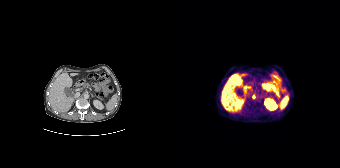
- Left: CT. Right: PSMA PET, same axial level, 68Ga-PSMA tracer
- acquired on Siemens Biograph 64-4R TruePoint
- PET matrix 168×168, 4.1 mm in-plane voxel size
Findings: Coordinates are pixels of the whole 340×168 image, on the PET (right) panel. Small PSMA-avid focus (2 to 4 PET voxels across) near (center x, center y): (253, 96).